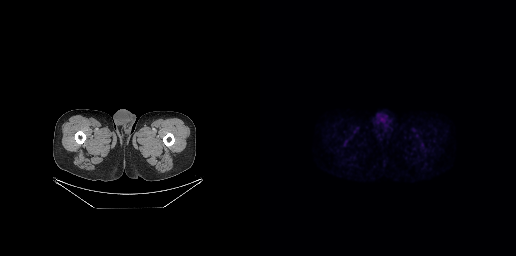
modality: PSMA PET/CT | tracer: [18F]PSMA-1007 | view: axial | PET matrix: 256×256
Negative for PSMA-avid disease on this slice.